- Paired axial CT (left) and PSMA PET (right), 18F-PSMA tracer
- acquired on Siemens Biograph mCT Flow 20
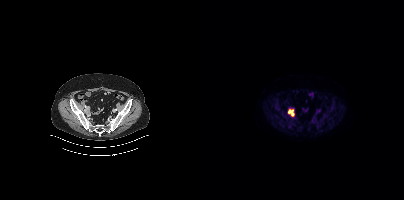
Findings: Coordinates are pixels of the whole 404×200 image, on the PET (right) panel. PSMA-avid tumor lesion bounding box (x0,y0,x1,y1): [288,109,294,116].